A rectangle over the head was blacked out to remove identifiable facial features. Paired axial CT (left) and PSMA PET (right), 18F-PSMA tracer. Acquired on Siemens Biograph mCT Flow 20. Slice position z = -824 mm. PET matrix 200×200, 4.1 mm in-plane voxel size.
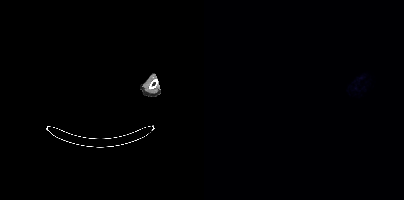
No PSMA-avid tumor lesions on this slice.